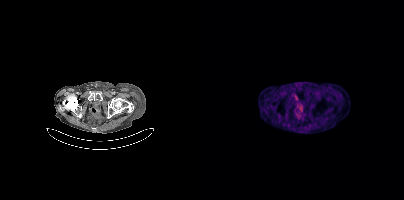
{"image_size":[404,200],"boxes_on":"pet_panel","coord_format":"x0,y0,x1,y1","lesion_bboxes":[[294,95,298,100],[297,106,302,110]],"modality":"PSMA PET/CT","view":"axial","tracer":"[68Ga]Ga-PSMA-11"}